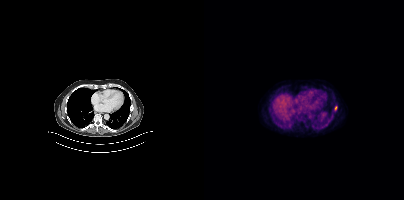
Coordinates are pixels of the whole 404×200 image, on the PET (right) panel. PSMA-avid tumor lesion bounding box (x0, y0)-(x1, y1): (334, 106)-(337, 110).